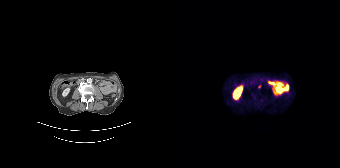
Coordinates are pixels of the whole 340×168 image, on the PET (right) panel. Small PSMA-avid focus (2 to 4 PET voxels across) near (center x, center y): (259, 86).